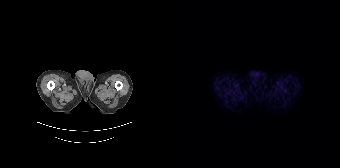
Technique: Two-panel axial: CT | PSMA PET, [68Ga]Ga-PSMA-11 tracer.
Findings: No PSMA-avid tumor lesions on this slice.